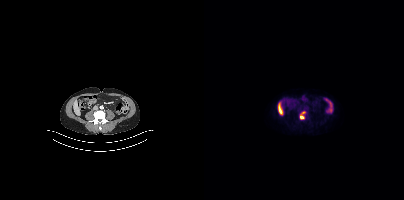
{"modality":"PSMA PET/CT","view":"axial","tracer":"18F","image_size":[404,200],"boxes_on":"pet_panel","coord_format":"x0,y0,x1,y1","lesion_bboxes":[[300,112,305,119]]}